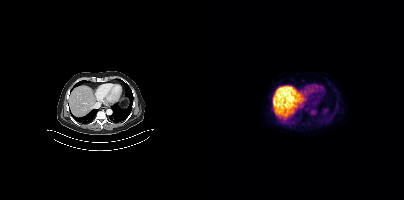
Negative for PSMA-avid disease on this slice.